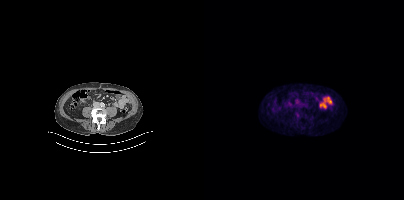
No tumor lesions annotated on this slice. Paired axial CT (left) and PSMA PET (right), [18F]PSMA-1007 tracer. PET matrix 200×200, 4.1 mm in-plane voxel size.